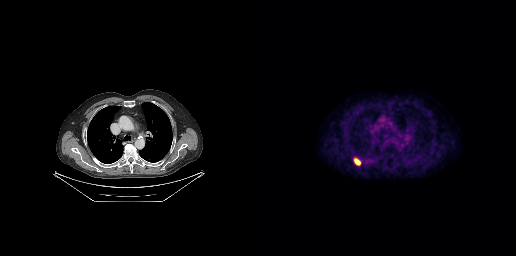
Two-panel axial: CT | PSMA PET, [18F]PSMA-1007 tracer. Acquired on GE Discovery 690. Coordinates are pixels of the whole 516×256 image, on the PET (right) panel. PSMA-avid tumor lesion bounding box (x0,y0,x1,y1): [355,159,359,164].